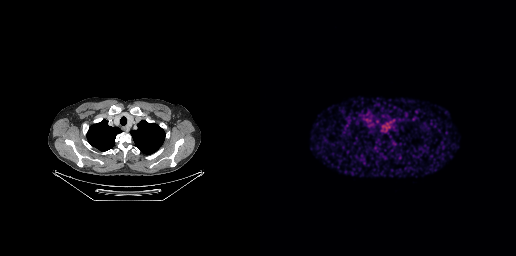
- Paired axial CT (left) and PSMA PET (right), [68Ga]Ga-PSMA-11 tracer
- acquired on GE Discovery 690
- PET matrix 256×256, 2.7 mm in-plane voxel size
Findings: Negative for PSMA-avid disease on this slice.